- Two-panel axial: CT | PSMA PET, 18F-PSMA tracer
- PET matrix 200×200, 4.1 mm in-plane voxel size
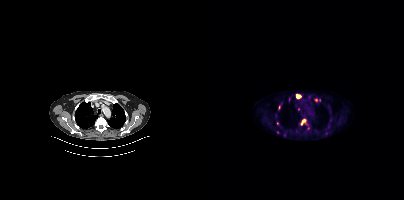
Findings: Coordinates are pixels of the whole 404×200 image, on the PET (right) panel. (showing 2 of 6 foci) PSMA-avid tumor lesion bounding boxes (x0,y0,x1,y1): [300,119,306,125]; [296,94,300,98].